Left: CT. Right: PSMA PET, same axial level, 18F tracer. Slice position z = -15 mm. PET matrix 256×256, 2.7 mm in-plane voxel size. An anonymization step blacked out a rectangle over the head in this scan.
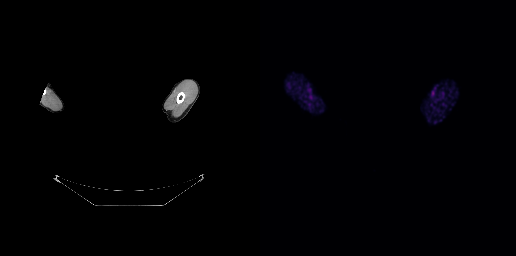
This slice has no annotated PSMA-avid lesion.